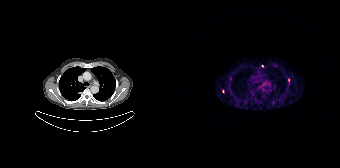
Paired axial CT (left) and PSMA PET (right), 68Ga tracer. Acquired on Siemens Biograph 64-4R TruePoint. Coordinates are pixels of the whole 340×168 image, on the PET (right) panel. PSMA-avid tumor lesion bounding box (x1, y1, x2, y2): x1=288 y1=78 x2=289 y2=83. Small PSMA-avid foci (2 to 4 PET voxels across) near (center x, center y): (222, 91) | (262, 65).